modality: PSMA PET/CT | tracer: 68Ga-PSMA | view: axial | PET matrix: 256×256
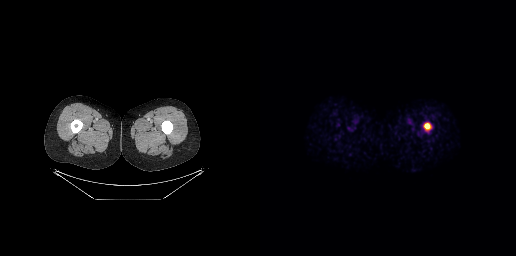
Coordinates are pixels of the whole 516×256 image, on the PET (right) panel. PSMA-avid tumor lesion bounding box (x0,y0,x1,y1): [424,123,430,129].